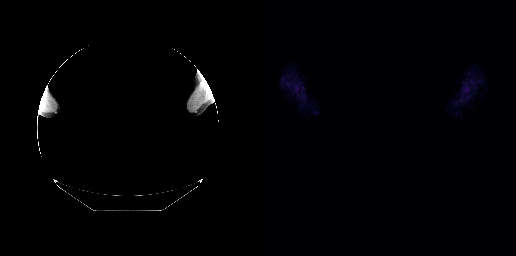
No tumor lesions annotated on this slice.
Face de-identified by blanking a block of the head.